modality: PSMA PET/CT | tracer: 68Ga-PSMA | view: axial
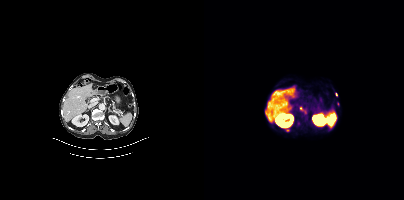
Coordinates are pixels of the whole 404×200 image, on the PET (right) panel. PSMA-avid tumor lesion bounding box (x0, y0)-(x1, y1): (300, 107)-(306, 114). Small PSMA-avid foci (2 to 4 PET voxels across) near (center x, center y): (287, 129) / (298, 123) / (336, 94) / (337, 104) / (265, 110).